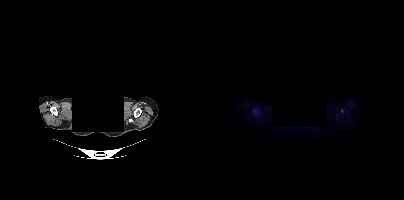
Coordinates are pixels of the whole 404×200 image, on the PET (right) panel. Small PSMA-avid foci (2 to 4 PET voxels across) near (center x, center y): (253, 110), (341, 111).
modality: PSMA PET/CT | tracer: [18F]PSMA-1007 | view: axial | deidentification: head region blacked out before release